Paired axial CT (left) and PSMA PET (right), 68Ga tracer. Slice position z = -1706 mm.
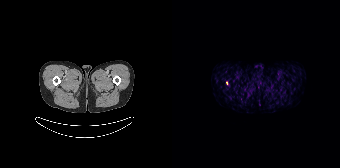
Coordinates are pixels of the whole 340×168 image, on the PET (right) panel. Small PSMA-avid focus (2 to 4 PET voxels across) near (center x, center y): (226, 82).